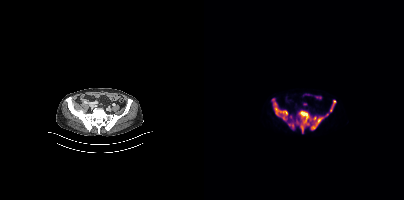
Coordinates are pixels of the whole 404×200 image, on the PET (right) panel. PSMA-avid tumor lesion bounding boxes (x1, y1, x2, y2): x1=296 y1=110 x2=328 y2=133; x1=272 y1=99 x2=287 y2=120; x1=288 y1=123 x2=294 y2=128; x1=330 y1=100 x2=335 y2=111. Small PSMA-avid focus (2 to 4 PET voxels across) near (center x, center y): (290, 117).